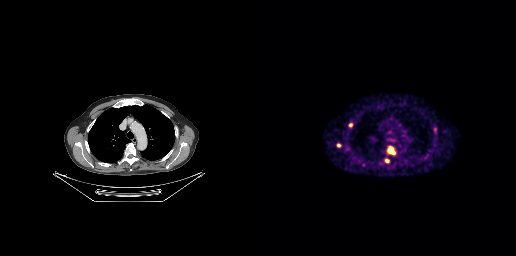
modality: PSMA PET/CT | tracer: 68Ga-PSMA | view: axial | PET matrix: 256×256
Coordinates are pixels of the whole 516×256 image, on the PET (right) panel. PSMA-avid tumor lesion bounding boxes (x0,y0,x1,y1): [388,147,394,154], [385,159,389,162]. Small PSMA-avid foci (2 to 4 PET voxels across) near (center x, center y): (338, 145), (350, 125).